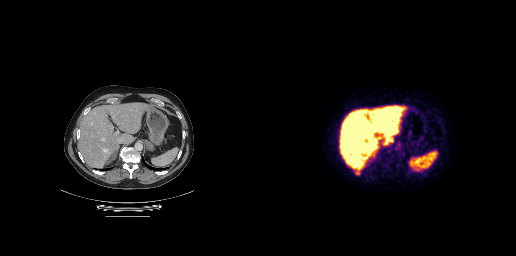
modality: PSMA PET/CT | tracer: [18F]PSMA-1007 | view: axial | PET matrix: 256×256
Coordinates are pixels of the whole 516×256 image, on the PET (right) panel. PSMA-avid tumor lesion bounding box (x0, y0)-(x1, y1): (355, 171)-(359, 174).